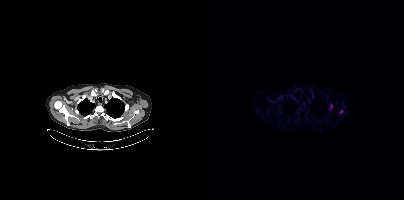
Coordinates are pixels of the whole 404×200 image, on the PET (right) panel. (showing 3 of 4 foci) PSMA-avid tumor lesion bounding box (x1, y1, x2, y2): x1=330 y1=104 x2=332 y2=108. Small PSMA-avid foci (2 to 4 PET voxels across) near (center x, center y): (341, 111); (267, 111).